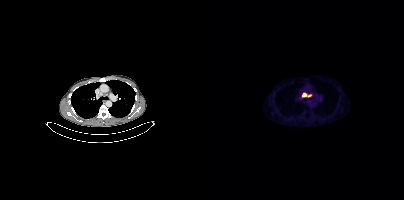
Findings: Coordinates are pixels of the whole 404×200 image, on the PET (right) panel. PSMA-avid tumor lesion bounding box (x0,y0,x1,y1): [301,93,310,97].
- Left: CT. Right: PSMA PET, same axial level, 18F tracer
- acquired on Siemens Biograph mCT Flow 20
- slice 315 of 448
- PET matrix 200×200, 4.1 mm in-plane voxel size